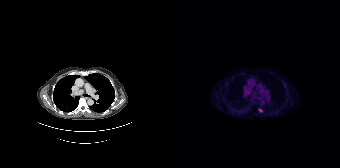
Left: CT. Right: PSMA PET, same axial level, [18F]PSMA-1007 tracer. Acquired on Siemens Biograph 64-4R TruePoint. PET matrix 168×168, 4.1 mm in-plane voxel size. Coordinates are pixels of the whole 340×168 image, on the PET (right) panel. PSMA-avid tumor lesion bounding box (x0, y0)-(x1, y1): (258, 109)-(262, 112).